- Two-panel axial: CT | PSMA PET, 18F-PSMA tracer
- PET matrix 200×200, 4.1 mm in-plane voxel size
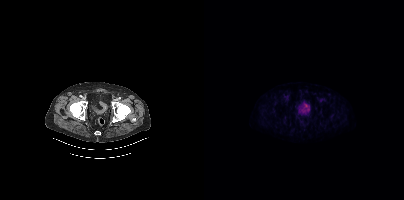
Findings: No PSMA-avid tumor lesions on this slice.